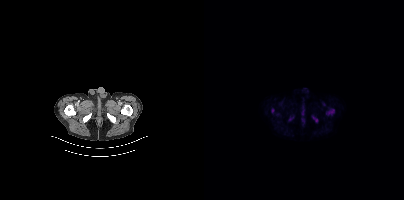
{"image_size":[404,200],"boxes_on":"pet_panel","coord_format":"x0,y0,x1,y1","partial":true,"lesion_bboxes":[[326,109,334,115],[312,116,317,122]],"small_foci_centers":[[290,119]],"modality":"PSMA PET/CT","view":"axial","tracer":"[18F]PSMA-1007"}